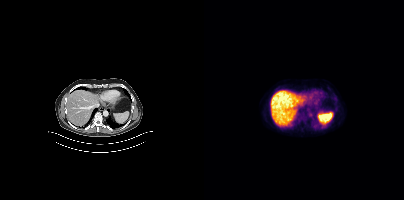
No PSMA-avid tumor lesions on this slice.
modality: PSMA PET/CT | tracer: 18F-PSMA | view: axial | PET matrix: 200×200